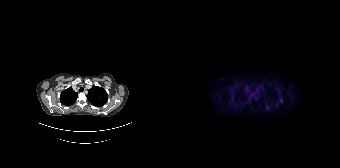
{"modality":"PSMA PET/CT","view":"axial","tracer":"18F-PSMA","image_size":[340,168],"boxes_on":"pet_panel","coord_format":"x0,y0,x1,y1","partial":true,"lesion_bboxes":[],"small_foci_centers":[[281,100],[251,94]]}